modality: PSMA PET/CT | tracer: 18F | view: axial
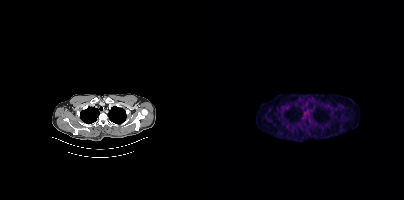
No tumor lesions annotated on this slice.